Left: CT. Right: PSMA PET, same axial level, 68Ga-PSMA tracer. Acquired on Siemens Biograph 64-4R TruePoint. Slice position z = -1390 mm. PET matrix 168×168, 4.1 mm in-plane voxel size.
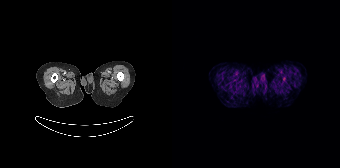
This slice has no annotated PSMA-avid lesion.